Technique: Two-panel axial: CT | PSMA PET, [18F]PSMA-1007 tracer.
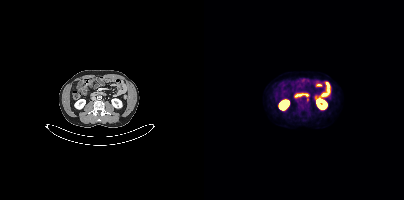
Findings: Coordinates are pixels of the whole 404×200 image, on the PET (right) panel. Small PSMA-avid focus (2 to 4 PET voxels across) near (center x, center y): (307, 98).